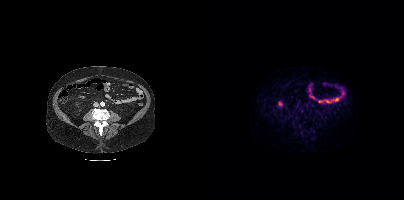
Negative for PSMA-avid disease on this slice. Paired axial CT (left) and PSMA PET (right), 68Ga tracer. Acquired on Siemens Biograph mCT Flow 20. Slice 164 of 444. PET matrix 200×200, 4.1 mm in-plane voxel size.